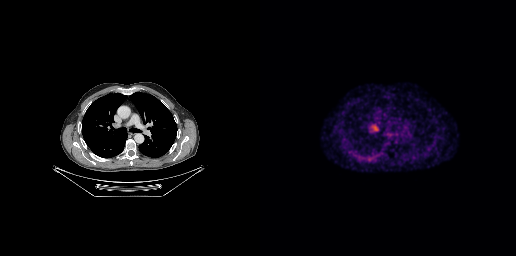
Coordinates are pixels of the whole 516×256 image, on the PET (right) panel. PSMA-avid tumor lesion bounding box (x0, y0)-(x1, y1): (371, 124)-(377, 130).